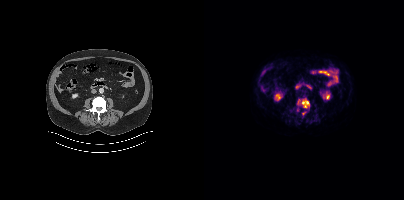
{"modality":"PSMA PET/CT","view":"axial","tracer":"18F-PSMA","image_size":[404,200],"boxes_on":"pet_panel","coord_format":"x0,y0,x1,y1","lesion_bboxes":[[297,99,309,111]],"small_foci_centers":[[303,113]]}